Paired axial CT (left) and PSMA PET (right), 18F-PSMA tracer.
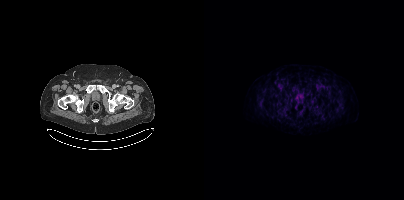
Negative for PSMA-avid disease on this slice.